A rectangle over the head was blacked out to remove identifiable facial features. Left: CT. Right: PSMA PET, same axial level, 68Ga-PSMA tracer.
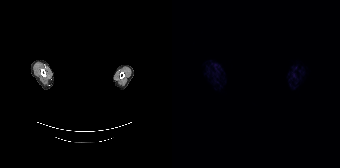
No PSMA-avid tumor lesions on this slice.